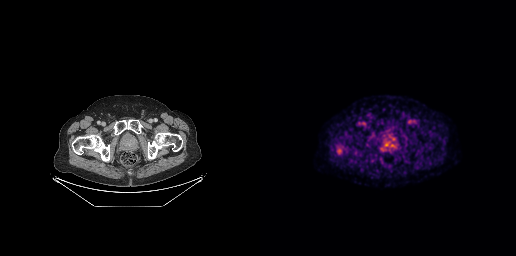
Coordinates are pixels of the whole 516×256 image, on the PET (right) panel. PSMA-avid tumor lesion bounding box (x1, y1, x2, y2): x1=337 y1=147 x2=342 y2=154.